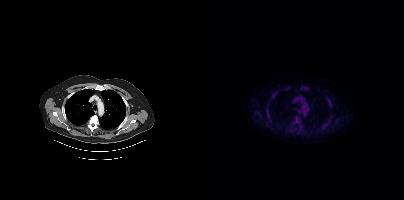
- Two-panel axial: CT | PSMA PET, 18F-PSMA tracer
- acquired on Siemens Biograph mCT Flow 20
- slice 351 of 462
- PET matrix 200×200, 4.1 mm in-plane voxel size
Findings: Negative for PSMA-avid disease on this slice.